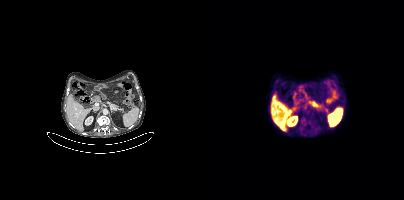
Coordinates are pixels of the whole 404×200 image, on the PET (right) panel. PSMA-avid tumor lesion bounding box (x0,y0,x1,y1): [301,118,306,125]. Small PSMA-avid foci (2 to 4 PET voxels across) near (center x, center y): (304, 108); (309, 122); (301, 127). Left: CT. Right: PSMA PET, same axial level, 18F tracer. Acquired on Siemens Biograph mCT Flow 20. PET matrix 200×200, 4.1 mm in-plane voxel size.